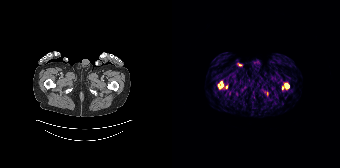
Coordinates are pixels of the whole 340×168 image, on the PET (right) panel. (showing 4 of 5 foci) PSMA-avid tumor lesion bounding boxes (x0, y0)-(x1, y1): (285, 83)-(289, 88); (219, 81)-(223, 88). Small PSMA-avid foci (2 to 4 PET voxels across) near (center x, center y): (282, 88); (226, 86).